Left: CT. Right: PSMA PET, same axial level, 18F tracer. Acquired on Siemens Biograph mCT Flow 20. Slice 61 of 381.
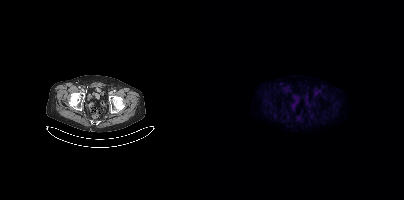
This slice has no annotated PSMA-avid lesion.